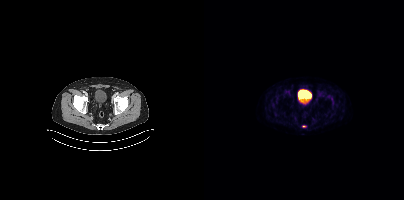
Left: CT. Right: PSMA PET, same axial level, 68Ga-PSMA tracer. Acquired on Siemens Biograph mCT Flow 20. PET matrix 200×200, 4.1 mm in-plane voxel size. Coordinates are pixels of the whole 404×200 image, on the PET (right) panel. PSMA-avid tumor lesion bounding box (x0,y0,x1,y1): [302,125,306,127].